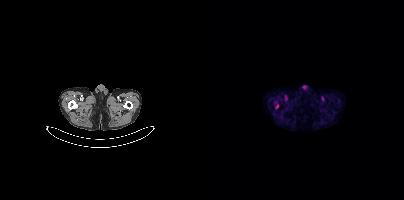
Coordinates are pixels of the whole 404×200 image, on the PET (right) panel. PSMA-avid tumor lesion bounding box (x0, y0)-(x1, y1): (276, 104)-(278, 108).